Two-panel axial: CT | PSMA PET, [18F]PSMA-1007 tracer.
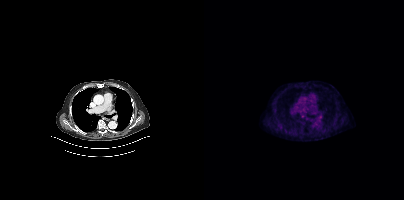
Coordinates are pixels of the whole 404×200 image, on the PET (right) panel. Small PSMA-avid focus (2 to 4 PET voxels across) near (center x, center y): (302, 116).